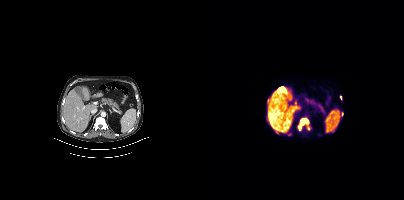
Coordinates are pixels of the whole 404×200 image, on the PET (right) panel. PSMA-avid tumor lesion bounding boxes (partial; 2 more foci not listed):
| # | x0 | y0 | x1 | y1 |
|---|---|---|---|---|
| 1 | 298 | 118 | 309 | 129 |
Small PSMA-avid focus (2 to 4 PET voxels across) near (center x, center y): (340, 97).
Left: CT. Right: PSMA PET, same axial level, 18F-PSMA tracer. Slice 180 of 367. PET matrix 200×200, 4.1 mm in-plane voxel size.